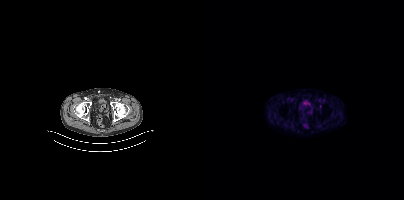
{"modality":"PSMA PET/CT","view":"axial","tracer":"18F","image_size":[404,200],"boxes_on":"pet_panel","coord_format":"x0,y0,x1,y1","partial":true,"lesion_bboxes":[]}